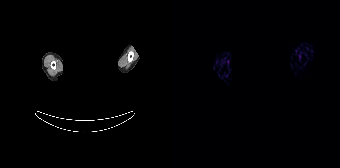
- Two-panel axial: CT | PSMA PET, 68Ga tracer
- acquired on Siemens Biograph 64-4R TruePoint
- head region blanked for anonymization (face removed)
Findings: No PSMA-avid tumor lesions on this slice.